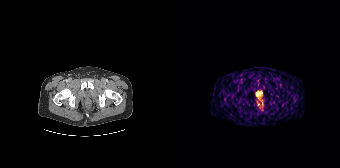
Coordinates are pixels of the whole 340×168 image, on the PET (right) panel. Small PSMA-avid focus (2 to 4 PET voxels across) near (center x, center y): (256, 94). Paired axial CT (left) and PSMA PET (right), 68Ga-PSMA tracer. Acquired on Siemens Biograph 64-4R TruePoint. Slice position z = -1251 mm.